Technique: Two-panel axial: CT | PSMA PET, 18F-PSMA tracer. acquired on Siemens Biograph mCT Flow 20.
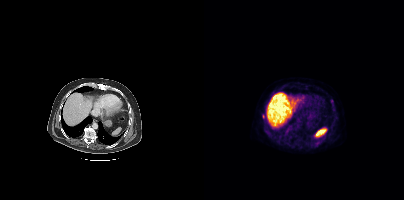
Findings: Only PSMA-avid lesion pieces thinner than 2 PET voxels on this slice (not listed).